modality: PSMA PET/CT | tracer: 18F | view: axial
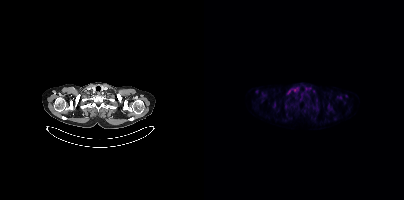
Coordinates are pixels of the whole 404×200 image, on the PET (right) panel. (showing 2 of 4 foci) Small PSMA-avid foci (2 to 4 PET voxels across) near (center x, center y): (294, 90) / (287, 93).